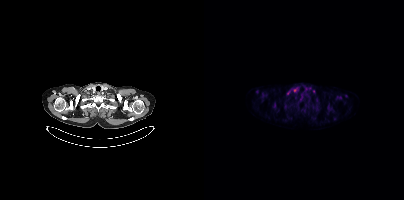
Findings: Coordinates are pixels of the whole 404×200 image, on the PET (right) panel. PSMA-avid tumor lesion bounding box (x0, y0)-(x1, y1): (293, 88)-(297, 91). Small PSMA-avid foci (2 to 4 PET voxels across) near (center x, center y): (313, 91); (287, 93).
- Paired axial CT (left) and PSMA PET (right), [18F]PSMA-1007 tracer
- acquired on Siemens Biograph mCT Flow 20
- slice position z = -965 mm